modality: PSMA PET/CT | tracer: 18F-PSMA | view: axial | PET matrix: 200×200
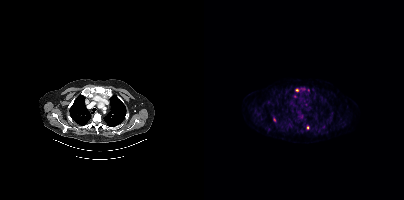
Coordinates are pixels of the whole 404×200 image, on the PET (right) panel. (showing 4 of 5 foci) Small PSMA-avid foci (2 to 4 PET voxels across) near (center x, center y): (296, 90) / (274, 119) / (295, 96) / (307, 127).